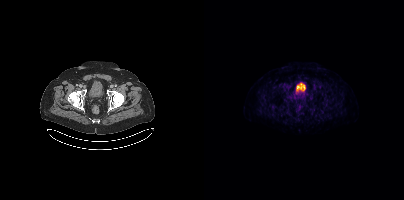
Findings: Coordinates are pixels of the whole 404×200 image, on the PET (right) panel. PSMA-avid tumor lesion bounding box (x1, y1, x2, y2): x1=286 y1=84 x2=291 y2=88.
- Paired axial CT (left) and PSMA PET (right), 18F-PSMA tracer
- acquired on Siemens Biograph mCT Flow 20